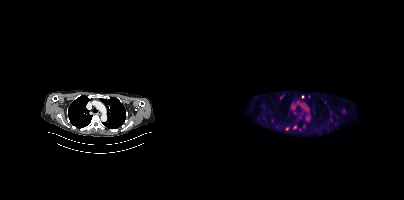
Coordinates are pixels of the whole 404×200 image, on the PET (right) panel. (showing 4 of 8 foci) PSMA-avid tumor lesion bounding box (x0,y0,x1,y1): [280,94,284,99]. Small PSMA-avid foci (2 to 4 PET voxels across) near (center x, center y): (286, 128), (294, 127), (302, 96).